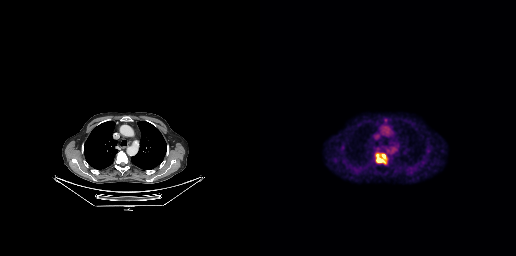
Coordinates are pixels of the whole 516×256 image, on the PET (right) panel. PSMA-avid tumor lesion bounding box (x0,y0,x1,y1): [377,154,383,162]. Small PSMA-avid focus (2 to 4 PET voxels across) near (center x, center y): (383, 155).